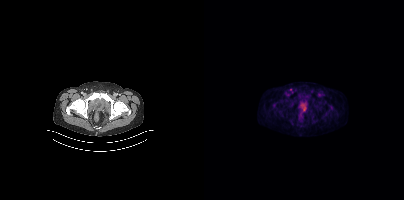
Findings: Only PSMA-avid lesion pieces thinner than 2 PET voxels on this slice (not listed).
Technique: Paired axial CT (left) and PSMA PET (right), [18F]PSMA-1007 tracer. acquired on Siemens Biograph mCT Flow 20. slice position z = -1496 mm.